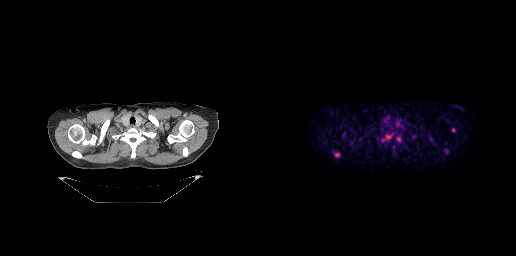
{"modality":"PSMA PET/CT","view":"axial","tracer":"18F-PSMA","image_size":[516,256],"boxes_on":"pet_panel","coord_format":"x0,y0,x1,y1","lesion_bboxes":[[386,135,391,139],[335,153,339,156]],"small_foci_centers":[[453,130]]}